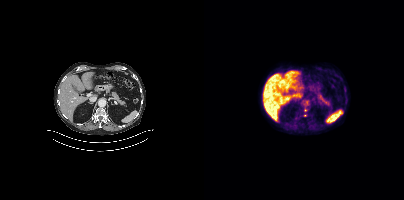
Only PSMA-avid lesion pieces thinner than 2 PET voxels on this slice (not listed).